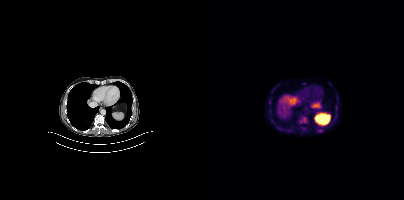
Coordinates are pixels of the whole 404×200 image, on the PET (right) panel. (showing 1 of 3 foci) PSMA-avid tumor lesion bounding box (x0, y0)-(x1, y1): (269, 99)-(270, 103).